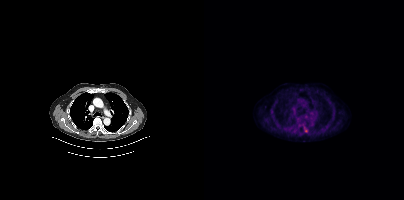
Two-panel axial: CT | PSMA PET, 18F-PSMA tracer. Acquired on Siemens Biograph mCT Flow 20. Slice position z = 373 mm. PET matrix 200×200, 4.1 mm in-plane voxel size.
Coordinates are pixels of the whole 404×200 image, on the PET (right) panel. PSMA-avid tumor lesion bounding boxes:
| # | x0 | y0 | x1 | y1 |
|---|---|---|---|---|
| 1 | 304 | 127 | 307 | 132 |